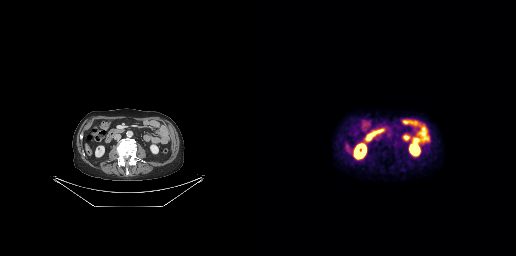
Technique: Two-panel axial: CT | PSMA PET, 18F-PSMA tracer. acquired on GE Discovery 690. slice 116 of 263.
Findings: Negative for PSMA-avid disease on this slice.